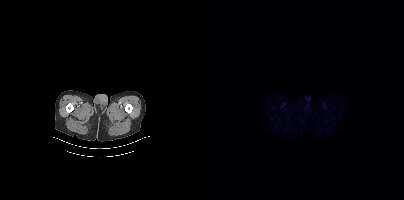
{"modality":"PSMA PET/CT","view":"axial","tracer":"18F-PSMA","image_size":[404,200],"boxes_on":"pet_panel","coord_format":"x0,y0,x1,y1","psma_avid_lesions":false}